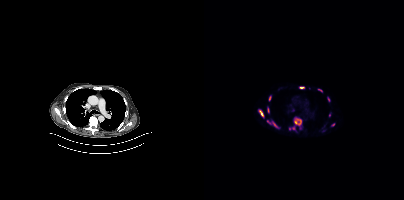
Coordinates are pixels of the whole 404×200 image, on the PET (right) panel. (showing 11 of 13 foci) PSMA-avid tumor lesion bounding boxes (x0,y0,x1,y1): [294,118,301,125]; [259,109,263,116]; [273,122,277,127]; [267,107,269,112]; [269,96,271,100]; [300,87,304,88]; [318,89,322,91]. Small PSMA-avid foci (2 to 4 PET voxels across) near (center x, center y): (293, 127); (328, 99); (333, 124); (289, 128).